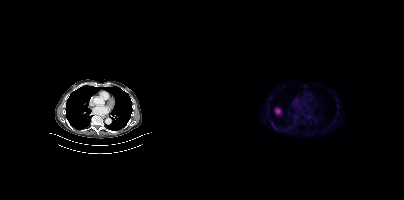
Findings: This slice has no annotated PSMA-avid lesion.
- Paired axial CT (left) and PSMA PET (right), 18F tracer
- acquired on Siemens Biograph mCT Flow 20